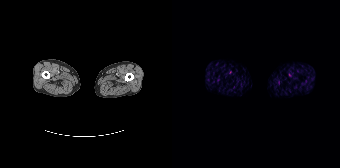
{"image_size":[340,168],"boxes_on":"pet_panel","coord_format":"x0,y0,x1,y1","psma_avid_lesions":false,"modality":"PSMA PET/CT","view":"axial","tracer":"18F"}